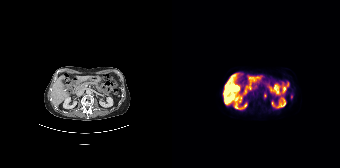
Two-panel axial: CT | PSMA PET, [18F]PSMA-1007 tracer. Coordinates are pixels of the whole 340×168 image, on the PET (right) panel. Small PSMA-avid focus (2 to 4 PET voxels across) near (center x, center y): (265, 95).